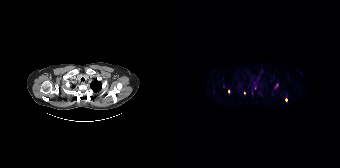
Coordinates are pixels of the whole 340×168 image, on the PET (right) panel. (showing 5 of 6 foci) Small PSMA-avid foci (2 to 4 PET voxels across) near (center x, center y): (286, 99); (253, 93); (228, 91); (276, 85); (244, 92). Paired axial CT (left) and PSMA PET (right), [18F]PSMA-1007 tracer.